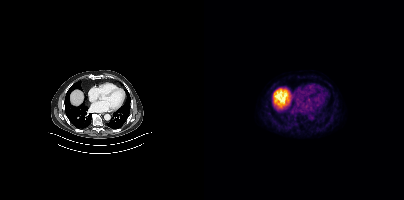
No tumor lesions annotated on this slice.